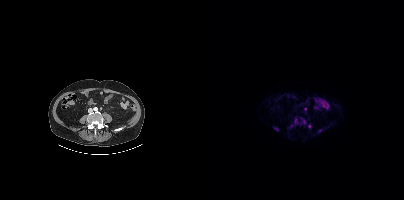
{"modality":"PSMA PET/CT","view":"axial","tracer":"18F-PSMA","image_size":[404,200],"boxes_on":"pet_panel","coord_format":"x0,y0,x1,y1","partial":true,"lesion_bboxes":[],"small_foci_centers":[[295,120],[305,108],[304,121]]}